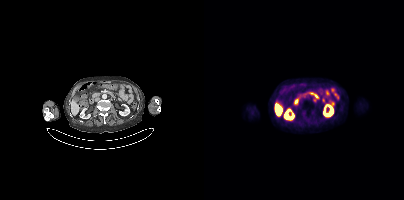
This slice has no annotated PSMA-avid lesion. Paired axial CT (left) and PSMA PET (right), 18F tracer. Slice position z = -1319 mm. PET matrix 200×200, 4.1 mm in-plane voxel size.